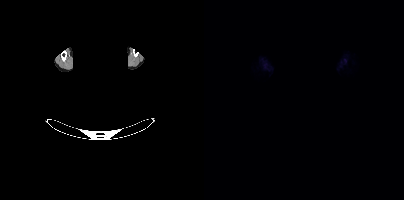
- facial anatomy redacted by setting a rectangular region of the head to black
- Paired axial CT (left) and PSMA PET (right), 18F-PSMA tracer
- PET matrix 200×200, 4.1 mm in-plane voxel size
Findings: No PSMA-avid tumor lesions on this slice.